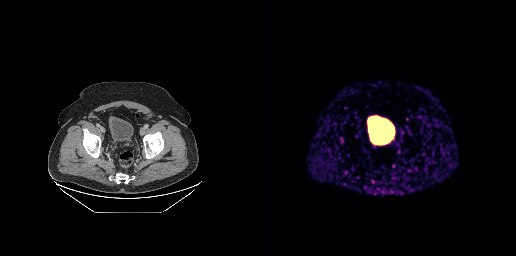
Left: CT. Right: PSMA PET, same axial level, [68Ga]Ga-PSMA-11 tracer. PET matrix 256×256, 2.7 mm in-plane voxel size.
Coordinates are pixels of the whole 516×256 image, on the PET (right) panel. PSMA-avid tumor lesion bounding boxes:
| # | x0 | y0 | x1 | y1 |
|---|---|---|---|---|
| 1 | 377 | 140 | 385 | 143 |